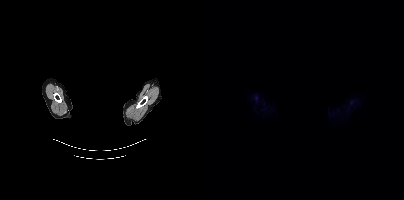
Findings: Negative for PSMA-avid disease on this slice.
- privacy masking over the head, with the pixels inside a rectangle set to black
- Two-panel axial: CT | PSMA PET, 18F-PSMA tracer